Paired axial CT (left) and PSMA PET (right), 18F-PSMA tracer. Acquired on Siemens Biograph mCT Flow 20. PET matrix 200×200, 4.1 mm in-plane voxel size.
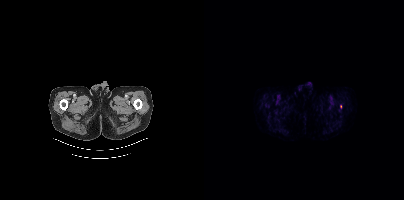
Coordinates are pixels of the whole 404×200 image, on the PET (right) panel. Small PSMA-avid focus (2 to 4 PET voxels across) near (center x, center y): (340, 106).